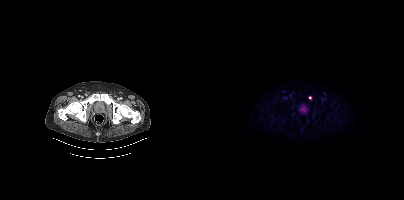
Findings: Coordinates are pixels of the whole 404×200 image, on the PET (right) panel. Small PSMA-avid focus (2 to 4 PET voxels across) near (center x, center y): (310, 97).
Technique: Paired axial CT (left) and PSMA PET (right), 18F-PSMA tracer. slice 86 of 450. PET matrix 200×200, 4.1 mm in-plane voxel size.